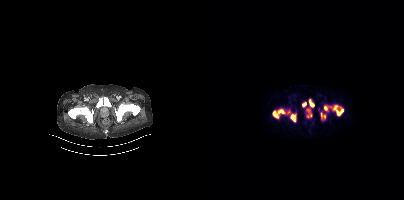
Findings: No PSMA-avid tumor lesions on this slice.
Technique: Two-panel axial: CT | PSMA PET, [68Ga]Ga-PSMA-11 tracer. slice position z = 376 mm. PET matrix 200×200, 4.1 mm in-plane voxel size.